- Left: CT. Right: PSMA PET, same axial level, [18F]PSMA-1007 tracer
- acquired on Siemens Biograph mCT Flow 20
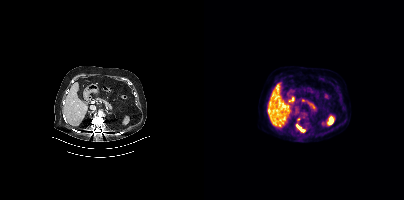
Findings: Coordinates are pixels of the whole 404×200 image, on the PET (right) panel. PSMA-avid tumor lesion bounding box (x1, y1, x2, y2): x1=296 y1=124 x2=304 y2=131.